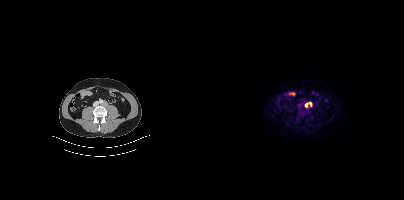
Coordinates are pixels of the whole 404×200 image, on the PET (right) panel. PSMA-avid tumor lesion bounding box (x0, y0)-(x1, y1): (305, 102)-(311, 107).